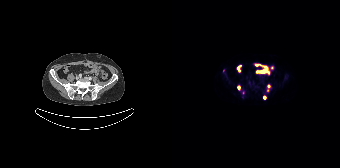
Two-panel axial: CT | PSMA PET, 18F tracer. Acquired on Siemens Biograph 64-4R TruePoint. Slice position z = -1010 mm. Coordinates are pixels of the whole 340×168 image, on the PET (right) panel. (showing 4 of 5 foci) PSMA-avid tumor lesion bounding boxes (x1, y1, x2, y2): x1=237 y1=85 x2=240 y2=90 / x1=263 y1=95 x2=266 y2=99. Small PSMA-avid foci (2 to 4 PET voxels across) near (center x, center y): (268, 86) / (267, 90).